Two-panel axial: CT | PSMA PET, [18F]PSMA-1007 tracer. Slice 234 of 417.
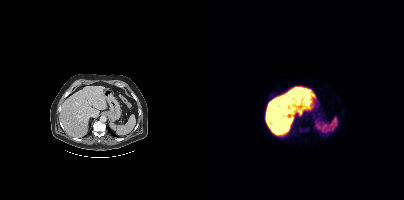
This slice has no annotated PSMA-avid lesion.